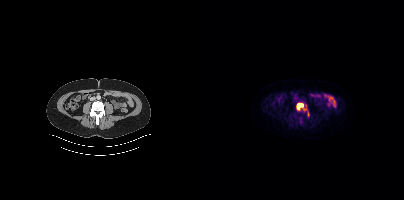
{"modality":"PSMA PET/CT","view":"axial","tracer":"[18F]PSMA-1007","image_size":[404,200],"boxes_on":"pet_panel","coord_format":"x0,y0,x1,y1","lesion_bboxes":[[297,103,303,109]]}